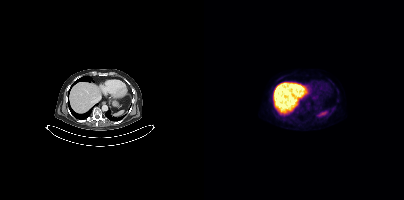
Negative for PSMA-avid disease on this slice. Left: CT. Right: PSMA PET, same axial level, 18F-PSMA tracer. Slice position z = 140 mm.